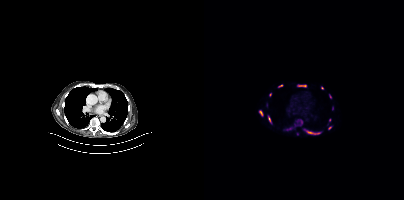
Coordinates are pixels of the whole 404×200 image, on the PET (right) panel. (showing 10 of 12 foci) PSMA-avid tumor lesion bounding boxes (x1, y1, x2, y2): x1=304 y1=129 x2=321 y2=134 / x1=298 y1=85 x2=306 y2=87 / x1=259 y1=110 x2=263 y2=115 / x1=278 y1=84 x2=282 y2=87 / x1=268 y1=117 x2=271 y2=122. Small PSMA-avid foci (2 to 4 PET voxels across) near (center x, center y): (270, 94) / (329, 127) / (322, 87) / (330, 96) / (329, 119).